Technique: Left: CT. Right: PSMA PET, same axial level, [68Ga]Ga-PSMA-11 tracer. acquired on GE Discovery 690. PET matrix 256×256, 2.7 mm in-plane voxel size.
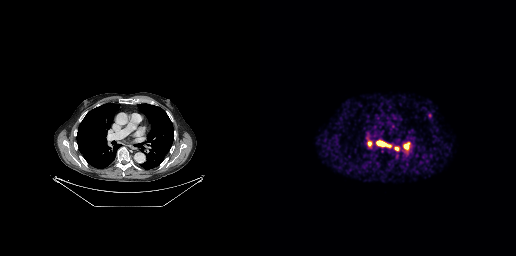
Findings: Coordinates are pixels of the whole 516×256 image, on the PET (right) panel. PSMA-avid tumor lesion bounding boxes (x0, y0)-(x1, y1): (377, 141)-(390, 147) | (404, 143)-(409, 149) | (368, 141)-(371, 146). Small PSMA-avid foci (2 to 4 PET voxels across) near (center x, center y): (396, 148) | (430, 115).